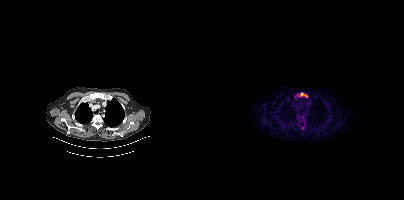
Paired axial CT (left) and PSMA PET (right), 18F-PSMA tracer. Acquired on Siemens Biograph mCT Flow 20. Coordinates are pixels of the whole 404×200 image, on the PET (right) panel. (showing 1 of 2 foci) PSMA-avid tumor lesion bounding box (x0, y0)-(x1, y1): (299, 93)-(307, 97).